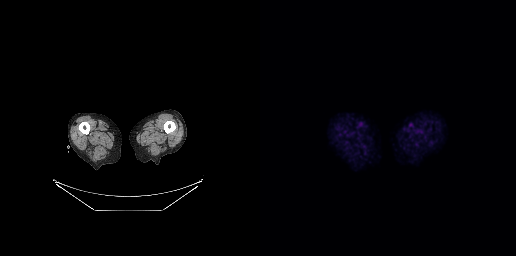
{"modality":"PSMA PET/CT","view":"axial","tracer":"18F-PSMA","image_size":[516,256],"boxes_on":"pet_panel","coord_format":"x0,y0,x1,y1","psma_avid_lesions":false}